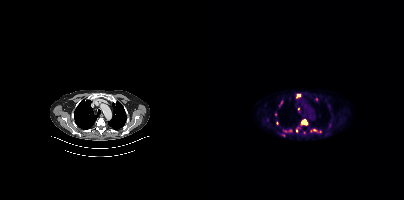
{"modality":"PSMA PET/CT","view":"axial","tracer":"18F","image_size":[404,200],"boxes_on":"pet_panel","coord_format":"x0,y0,x1,y1","partial":true,"lesion_bboxes":[[300,119,308,125]],"small_foci_centers":[[298,95],[277,123],[290,130],[298,109],[296,130],[283,135]]}